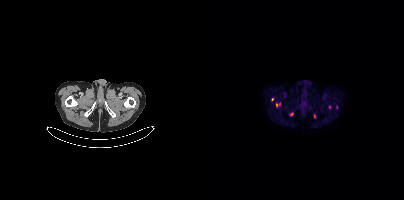
- Left: CT. Right: PSMA PET, same axial level, 18F tracer
- PET matrix 200×200, 4.1 mm in-plane voxel size
Findings: Coordinates are pixels of the whole 404×200 image, on the PET (right) panel. (showing 4 of 5 foci) PSMA-avid tumor lesion bounding box (x0,y0,x1,y1): [276,103,280,106]. Small PSMA-avid foci (2 to 4 PET voxels across) near (center x, center y): (291, 114), (272, 99), (329, 106).